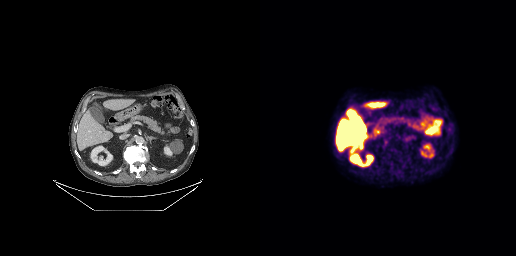
- Paired axial CT (left) and PSMA PET (right), 18F tracer
- slice position z = -434 mm
Findings: Negative for PSMA-avid disease on this slice.